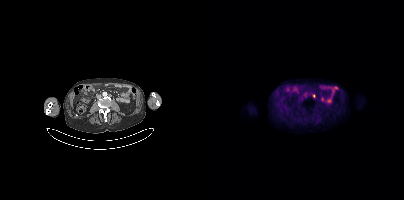
Paired axial CT (left) and PSMA PET (right), [18F]PSMA-1007 tracer. Slice 164 of 417. Coordinates are pixels of the whole 404×200 image, on the PET (right) panel. Small PSMA-avid focus (2 to 4 PET voxels across) near (center x, center y): (314, 95).